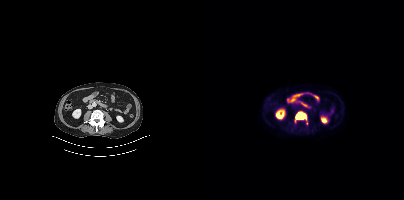
Two-panel axial: CT | PSMA PET, [18F]PSMA-1007 tracer. Acquired on Siemens Biograph mCT Flow 20. Coordinates are pixels of the whole 404×200 image, on the PET (right) panel. PSMA-avid tumor lesion bounding box (x0, y0)-(x1, y1): (296, 112)-(306, 119).